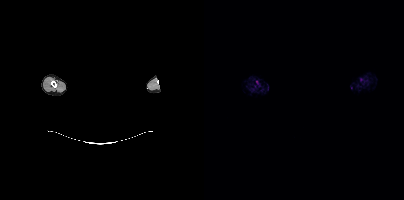
This slice has no annotated PSMA-avid lesion. A rectangle over the head was blacked out to remove identifiable facial features. Left: CT. Right: PSMA PET, same axial level, [18F]PSMA-1007 tracer.